- Two-panel axial: CT | PSMA PET, 18F-PSMA tracer
- acquired on Siemens Biograph mCT Flow 20
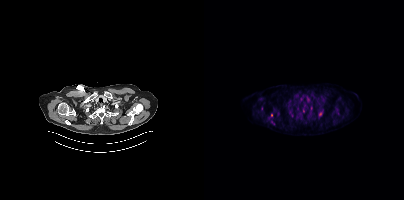
Findings: Coordinates are pixels of the whole 404×200 image, on the PET (right) panel. (showing 2 of 4 foci) PSMA-avid tumor lesion bounding box (x0,y0,x1,y1): [319,111,322,116]. Small PSMA-avid focus (2 to 4 PET voxels across) near (center x, center y): (271, 115).